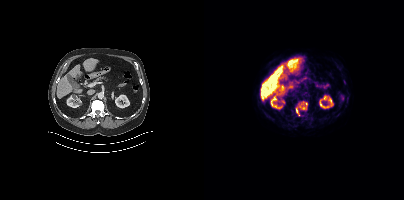
{"modality":"PSMA PET/CT","view":"axial","tracer":"[18F]PSMA-1007","image_size":[404,200],"boxes_on":"pet_panel","coord_format":"x0,y0,x1,y1","lesion_bboxes":[[296,101,307,115]]}